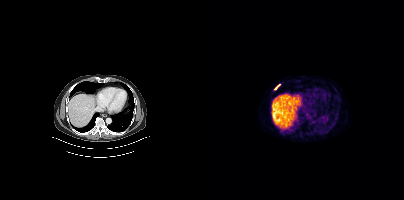
Findings: Coordinates are pixels of the whole 404×200 image, on the PET (right) panel. PSMA-avid tumor lesion bounding box (x0,y0,x1,y1): [274,84,280,89].
Technique: Two-panel axial: CT | PSMA PET, 68Ga tracer. slice position z = -1114 mm. PET matrix 200×200, 4.1 mm in-plane voxel size.